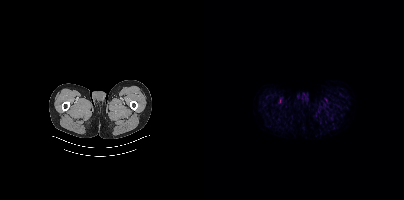
- Paired axial CT (left) and PSMA PET (right), [18F]PSMA-1007 tracer
Findings: Negative for PSMA-avid disease on this slice.